- privacy masking over the head, with the pixels inside a rectangle set to black
- Two-panel axial: CT | PSMA PET, 18F-PSMA tracer
- slice position z = -838 mm
- PET matrix 200×200, 4.1 mm in-plane voxel size
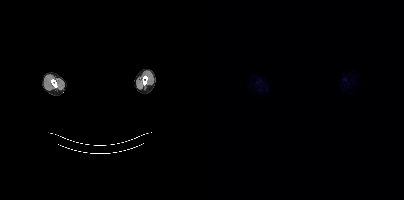
Findings: Negative for PSMA-avid disease on this slice.